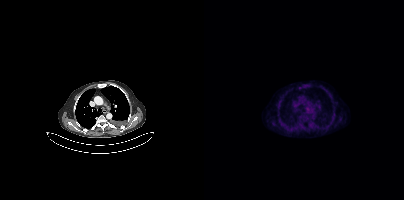
{"image_size":[404,200],"boxes_on":"pet_panel","coord_format":"x0,y0,x1,y1","psma_avid_lesions":false,"modality":"PSMA PET/CT","view":"axial","tracer":"18F"}